Technique: Paired axial CT (left) and PSMA PET (right), [68Ga]Ga-PSMA-11 tracer. PET matrix 168×168, 4.1 mm in-plane voxel size.
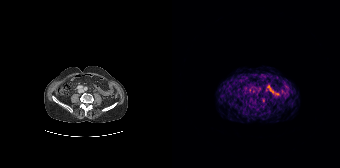
Findings: No PSMA-avid tumor lesions on this slice.